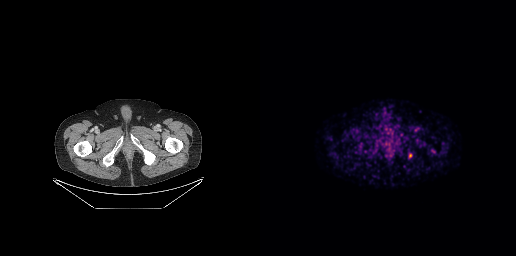
modality: PSMA PET/CT | tracer: 68Ga | view: axial
Coordinates are pixels of the whole 516×256 image, on the PET (right) panel. PSMA-avid tumor lesion bounding box (x0, y0)-(x1, y1): (409, 153)-(411, 157).